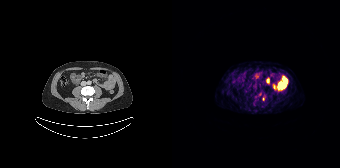
Only PSMA-avid lesion pieces thinner than 2 PET voxels on this slice (not listed).
modality: PSMA PET/CT | tracer: 68Ga | view: axial | PET matrix: 168×168